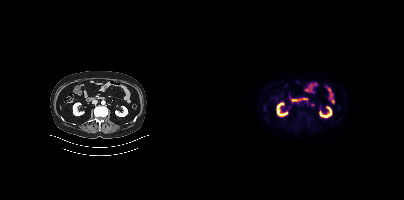
Paired axial CT (left) and PSMA PET (right), 18F-PSMA tracer. Acquired on Siemens Biograph mCT Flow 20. PET matrix 200×200, 4.1 mm in-plane voxel size. Coordinates are pixels of the whole 404×200 image, on the PET (right) panel. Small PSMA-avid focus (2 to 4 PET voxels across) near (center x, center y): (312, 104).